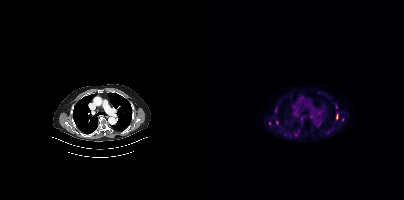
Coordinates are pixels of the whole 404×200 image, on the PET (right) panel. (showing 5 of 7 foci) PSMA-avid tumor lesion bounding box (x0,y0,x1,y1): [274,107,277,112]. Small PSMA-avid foci (2 to 4 PET voxels across) near (center x, center y): (295, 134), (336, 116), (343, 119), (336, 106).